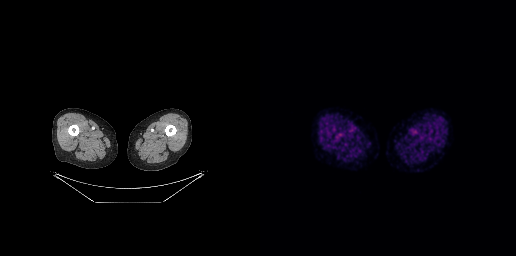
Findings: No tumor lesions annotated on this slice.
- Two-panel axial: CT | PSMA PET, 18F tracer
- acquired on GE Discovery 690